- Two-panel axial: CT | PSMA PET, 68Ga-PSMA tracer
- PET matrix 168×168, 4.1 mm in-plane voxel size
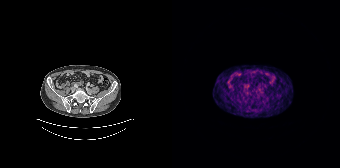
Findings: No PSMA-avid tumor lesions on this slice.